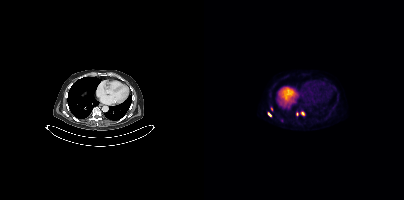
{"modality":"PSMA PET/CT","view":"axial","tracer":"[18F]PSMA-1007","image_size":[404,200],"boxes_on":"pet_panel","coord_format":"x0,y0,x1,y1","partial":true,"lesion_bboxes":[[270,107,272,111],[268,112,271,116]],"small_foci_centers":[[302,113]]}